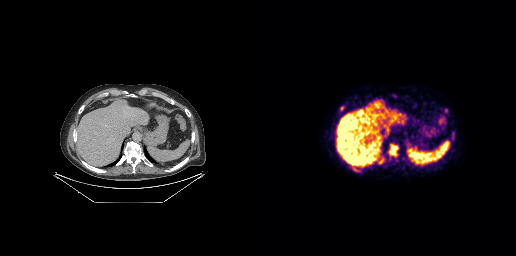
Findings: Coordinates are pixels of the whole 516×256 image, on the PET (right) panel. PSMA-avid tumor lesion bounding boxes (x1, y1, x2, y2): x1=389 y1=144 x2=398 y2=155 / x1=340 y1=106 x2=344 y2=111. Small PSMA-avid focus (2 to 4 PET voxels across) near (center x, center y): (452, 137).
Technique: Two-panel axial: CT | PSMA PET, [18F]PSMA-1007 tracer. slice position z = -371 mm.